- Paired axial CT (left) and PSMA PET (right), [18F]PSMA-1007 tracer
- slice 141 of 409
- PET matrix 200×200, 4.1 mm in-plane voxel size
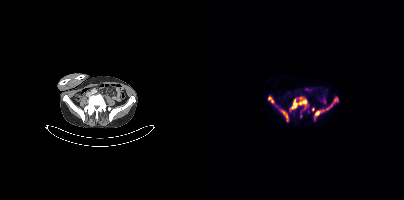
Findings: Coordinates are pixels of the whole 404×200 image, on the PET (right) panel. (showing 8 of 9 foci) PSMA-avid tumor lesion bounding boxes (x0,y0,x1,y1): [290,97,307,111]; [326,96,338,109]; [279,109,288,121]; [313,110,320,120]; [268,96,274,103]. Small PSMA-avid foci (2 to 4 PET voxels across) near (center x, center y): (313, 109); (323, 110); (276, 105).